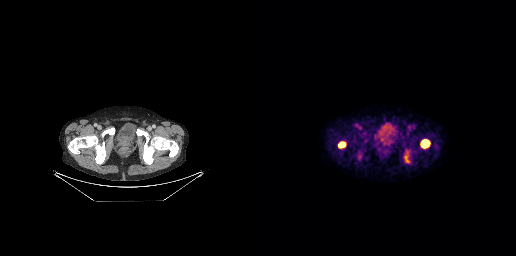
modality: PSMA PET/CT | tracer: [18F]PSMA-1007 | view: axial
Coordinates are pixels of the whole 516×256 image, on the PET (right) panel. PSMA-avid tumor lesion bounding boxes (x0, y0)-(x1, y1): (420, 139)-(430, 148) | (338, 141)-(345, 148) | (405, 156)-(408, 161).